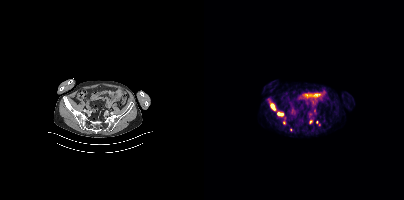
Coordinates are pixels of the whole 404×200 image, on the PET (right) panel. (showing 5 of 6 foci) PSMA-avid tumor lesion bounding boxes (x0,y0,x1,y1): [270,103,275,110]; [277,112,283,116]. Small PSMA-avid foci (2 to 4 PET voxels across) near (center x, center y): (290, 129); (310, 121); (283, 122).